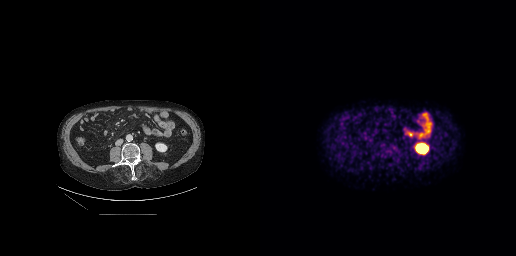
Coordinates are pixels of the whole 516×256 image, on the PET (right) panel. PSMA-avid tumor lesion bounding boxes (x0,y0,x1,y1): [392,145,397,150] [381,153,386,157] [381,150,387,153].
modality: PSMA PET/CT | tracer: [18F]PSMA-1007 | view: axial | PET matrix: 256×256